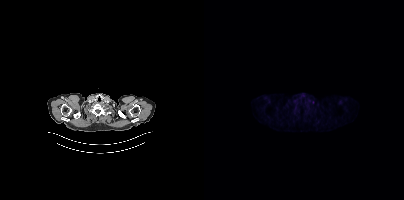
Findings: This slice has no annotated PSMA-avid lesion.
Technique: Paired axial CT (left) and PSMA PET (right), 18F tracer. slice 351 of 411. PET matrix 200×200, 4.1 mm in-plane voxel size.